modality: PSMA PET/CT | tracer: 18F-PSMA | view: axial
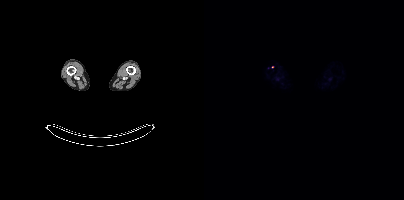
Only PSMA-avid lesion pieces thinner than 2 PET voxels on this slice (not listed).